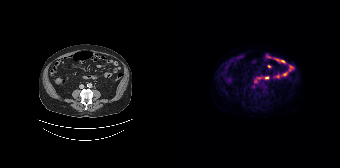
Findings: This slice has no annotated PSMA-avid lesion.
Technique: Left: CT. Right: PSMA PET, same axial level, [18F]PSMA-1007 tracer. slice position z = -1370 mm. PET matrix 168×168, 4.1 mm in-plane voxel size.